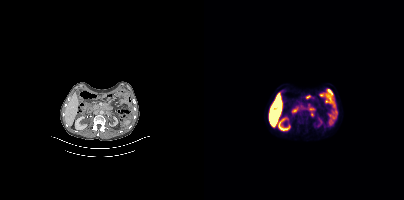
modality: PSMA PET/CT | tracer: 18F | view: axial
Coordinates are pixels of the whole 404×200 image, on the PET (right) panel. PSMA-avid tumor lesion bounding box (x1, y1, x2, y2): x1=309 y1=108 x2=313 y2=116.